modality: PSMA PET/CT | tracer: 18F | view: axial
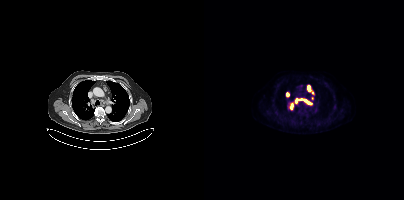
Coordinates are pixels of the whole 404×200 image, on the PET (right) panel. PSMA-avid tumor lesion bounding box (x0,y0,x1,y1): [301,98,311,104]. Small PSMA-avid focus (2 to 4 PET voxels across) near (center x, center y): (296, 100).